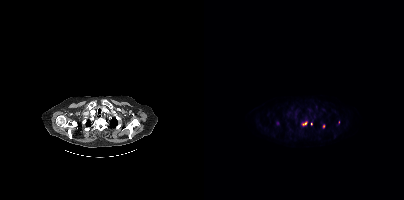
modality: PSMA PET/CT | tracer: 18F-PSMA | view: axial
Coordinates are pixels of the whole 404×200 image, on the PET (right) panel. (showing 3 of 4 foci) PSMA-avid tumor lesion bounding box (x0,y0,x1,y1): [303,120,308,125]. Small PSMA-avid foci (2 to 4 PET voxels across) near (center x, center y): (311, 123) (323, 126).